modality: PSMA PET/CT | tracer: 18F-PSMA | view: axial
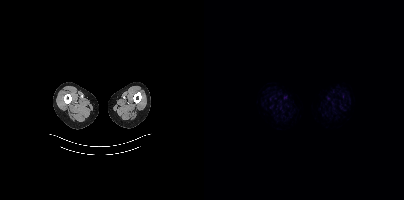
This slice has no annotated PSMA-avid lesion.